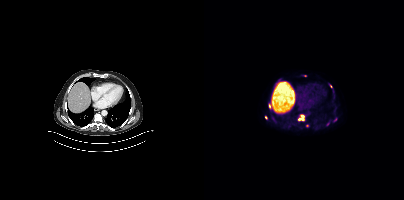
Coordinates are pixels of the whole 404×200 image, on the PET (right) panel. (showing 6 of 8 foci) PSMA-avid tumor lesion bounding box (x0,y0,x1,y1): [298,114,304,120]. Small PSMA-avid foci (2 to 4 PET voxels across) near (center x, center y): (269, 105); (305, 75); (266, 117); (330, 86); (335, 119).